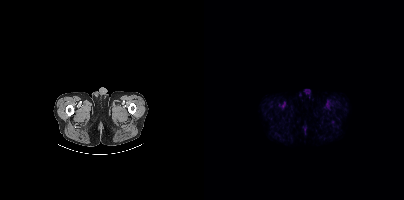
This slice has no annotated PSMA-avid lesion.